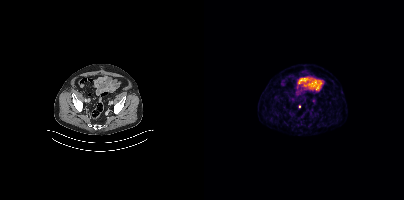
{"modality":"PSMA PET/CT","view":"axial","tracer":"[68Ga]Ga-PSMA-11","image_size":[404,200],"boxes_on":"pet_panel","coord_format":"x0,y0,x1,y1","partial":true,"lesion_bboxes":[],"small_foci_centers":[[299,106]]}